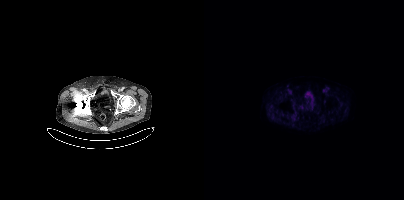
- Paired axial CT (left) and PSMA PET (right), 18F-PSMA tracer
- acquired on Siemens Biograph mCT Flow 20
- PET matrix 200×200, 4.1 mm in-plane voxel size
Findings: This slice has no annotated PSMA-avid lesion.